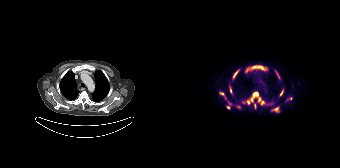
Left: CT. Right: PSMA PET, same axial level, [18F]PSMA-1007 tracer. PET matrix 168×168, 4.1 mm in-plane voxel size. Coordinates are pixels of the whole 340×168 image, on the PET (right) panel. (showing 13 of 15 foci) PSMA-avid tumor lesion bounding boxes (x1, y1, x2, y2): x1=246 y1=91 x2=265 y2=108 | x1=246 y1=65 x2=267 y2=72 | x1=232 y1=69 x2=239 y2=79 | x1=271 y1=106 x2=279 y2=112 | x1=220 y1=92 x2=226 y2=99 | x1=280 y1=89 x2=283 y2=95 | x1=275 y1=71 x2=279 y2=78 | x1=226 y1=106 x2=230 y2=109 | x1=229 y1=86 x2=231 y2=92. Small PSMA-avid foci (2 to 4 PET voxels across) near (center x, center y): (238, 107) | (290, 98) | (229, 103) | (243, 102).